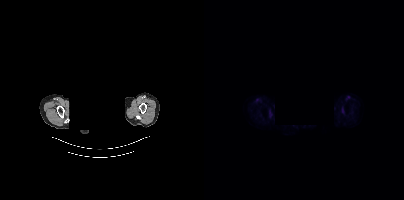
This slice has no annotated PSMA-avid lesion.
An anonymization step blacked out a rectangle over the head in this scan.